Two-panel axial: CT | PSMA PET, [18F]PSMA-1007 tracer. Slice position z = -376 mm.
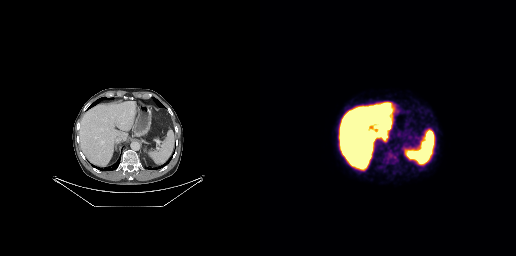
No tumor lesions annotated on this slice.